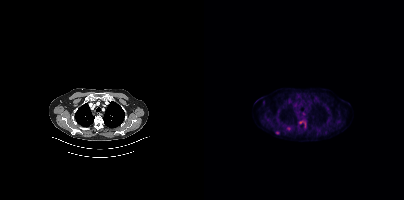
Two-panel axial: CT | PSMA PET, 18F-PSMA tracer. Slice position z = 413 mm. PET matrix 200×200, 4.1 mm in-plane voxel size. Coordinates are pixels of the whole 404×200 image, on the PET (right) panel. PSMA-avid tumor lesion bounding box (x1, y1, x2, y2): x1=299 y1=121 x2=305 y2=127. Small PSMA-avid foci (2 to 4 PET voxels across) near (center x, center y): (288, 127) / (277, 132).